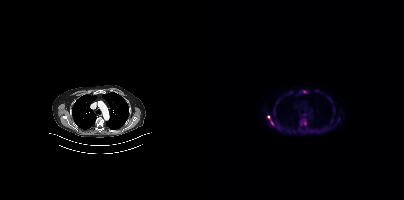
- Left: CT. Right: PSMA PET, same axial level, [18F]PSMA-1007 tracer
- acquired on Siemens Biograph mCT Flow 20
- PET matrix 200×200, 4.1 mm in-plane voxel size
Findings: Coordinates are pixels of the whole 404×200 image, on the PET (right) panel. PSMA-avid tumor lesion bounding boxes (x0,y0,x1,y1): [267,115,273,125], [301,119,306,125], [325,127,329,130]. Small PSMA-avid focus (2 to 4 PET voxels across) near (center x, center y): (304, 91).